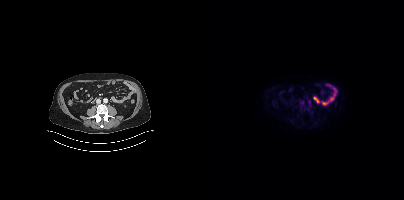
No tumor lesions annotated on this slice.